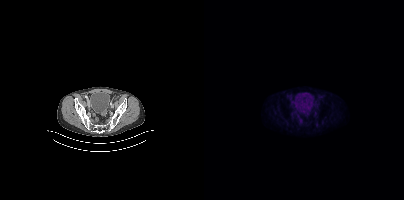
Paired axial CT (left) and PSMA PET (right), 18F-PSMA tracer. No tumor lesions annotated on this slice.